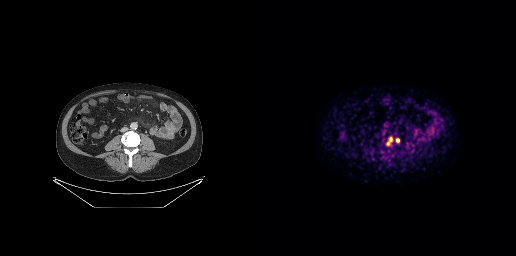
Coordinates are pixels of the whole 516×256 image, on the PET (right) panel. (showing 1 of 2 foci) Small PSMA-avid focus (2 to 4 PET voxels across) near (center x, center y): (397, 140).